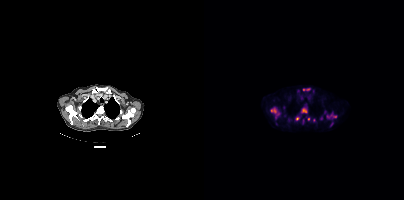
Coordinates are pixels of the whole 404×200 image, on the PET (right) panel. (showing 7 of 8 foci) PSMA-avid tumor lesion bounding boxes (x0, y0)-(x1, y1): (270, 107)-(280, 118); (327, 114)-(336, 117); (302, 108)-(306, 112); (303, 88)-(310, 90); (296, 116)-(299, 120). Small PSMA-avid foci (2 to 4 PET voxels across) near (center x, center y): (314, 120); (308, 119). Left: CT. Right: PSMA PET, same axial level, 18F tracer. Slice 297 of 375.